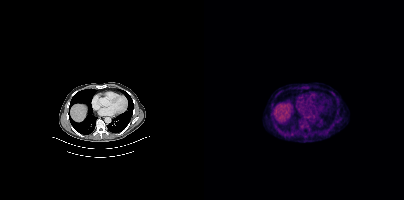
Findings: Coordinates are pixels of the whole 404×200 image, on the PET (right) panel. Small PSMA-avid focus (2 to 4 PET voxels across) near (center x, center y): (303, 125).
- Left: CT. Right: PSMA PET, same axial level, 18F tracer
- PET matrix 200×200, 4.1 mm in-plane voxel size